Paired axial CT (left) and PSMA PET (right), 18F-PSMA tracer. PET matrix 200×200, 4.1 mm in-plane voxel size.
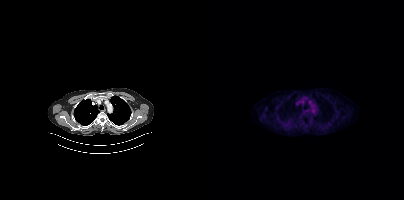
No tumor lesions annotated on this slice.